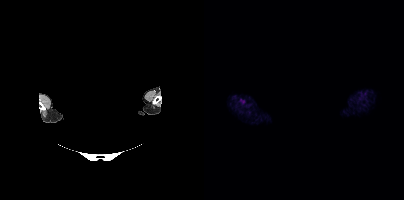
No PSMA-avid tumor lesions on this slice.
Privacy masking over the head, with the pixels inside a rectangle set to black.